Left: CT. Right: PSMA PET, same axial level, 68Ga-PSMA tracer. PET matrix 256×256, 2.7 mm in-plane voxel size.
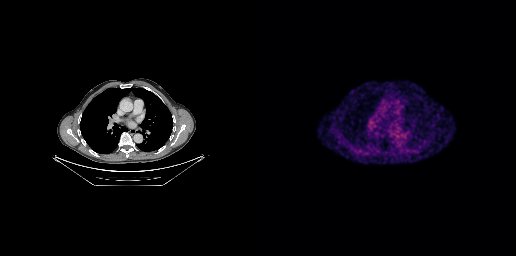
This slice has no annotated PSMA-avid lesion.